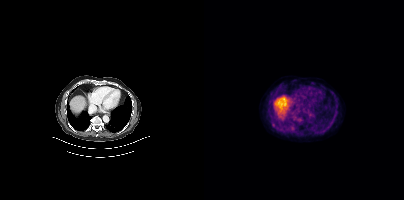
{"modality":"PSMA PET/CT","view":"axial","tracer":"18F","image_size":[404,200],"boxes_on":"pet_panel","coord_format":"x0,y0,x1,y1","psma_avid_lesions":false}